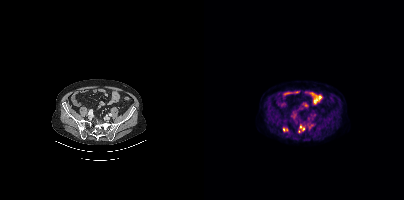
- Paired axial CT (left) and PSMA PET (right), [18F]PSMA-1007 tracer
Findings: Coordinates are pixels of the whole 404×200 image, on the PET (right) panel. PSMA-avid tumor lesion bounding box (x1, y1, x2, y2): x1=283 y1=128 x2=287 y2=131. Small PSMA-avid foci (2 to 4 PET voxels across) near (center x, center y): (303, 129); (300, 126).